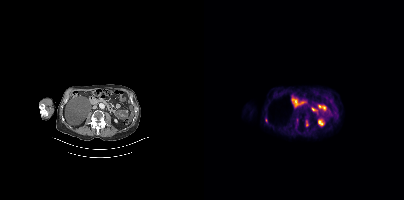
Coordinates are pixels of the whole 404×200 image, on the PET (right) panel. (showing 2 of 3 foci) PSMA-avid tumor lesion bounding box (x1, y1, x2, y2): x1=306 y1=121 x2=308 y2=126. Small PSMA-avid focus (2 to 4 PET voxels across) near (center x, center y): (266, 120). Paired axial CT (left) and PSMA PET (right), 18F tracer. Slice 182 of 411.